Left: CT. Right: PSMA PET, same axial level, [18F]PSMA-1007 tracer. Slice position z = -491 mm.
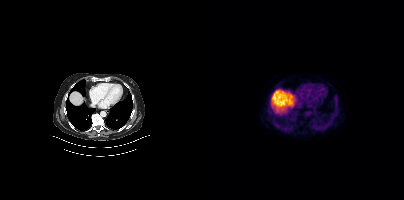
No PSMA-avid tumor lesions on this slice.